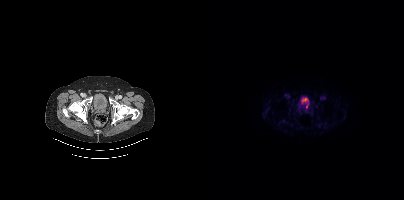
- Two-panel axial: CT | PSMA PET, 18F tracer
- acquired on Siemens Biograph mCT Flow 20
- slice position z = -1014 mm
- PET matrix 200×200, 4.1 mm in-plane voxel size
Findings: Coordinates are pixels of the whole 404×200 image, on the PET (right) panel. PSMA-avid tumor lesion bounding box (x1, y1, x2, y2): x1=306 y1=103 x2=308 y2=108.